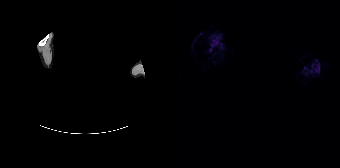
Head region blanked for anonymization (face removed). Two-panel axial: CT | PSMA PET, 68Ga tracer. Acquired on Siemens Biograph 64-4R TruePoint. No PSMA-avid tumor lesions on this slice.